Technique: Left: CT. Right: PSMA PET, same axial level, 68Ga-PSMA tracer. PET matrix 168×168, 4.1 mm in-plane voxel size.
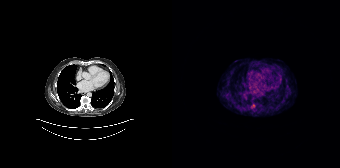
Findings: Coordinates are pixels of the whole 340×168 image, on the PET (right) panel. Small PSMA-avid focus (2 to 4 PET voxels across) near (center x, center y): (253, 106).